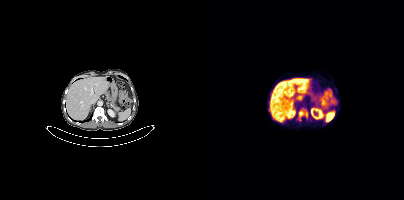
modality: PSMA PET/CT | tracer: 18F | view: axial | PET matrix: 200×200
Coordinates are pixels of the whole 404×200 image, on the PET (right) panel. PSMA-avid tumor lesion bounding box (x0, y0)-(x1, y1): (299, 109)-(307, 120).